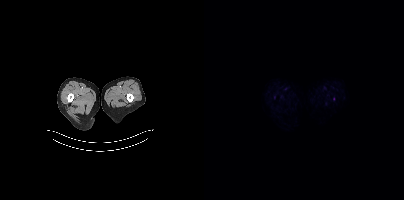
No tumor lesions annotated on this slice. Left: CT. Right: PSMA PET, same axial level, 18F tracer. Slice 20 of 395. PET matrix 200×200, 4.1 mm in-plane voxel size.